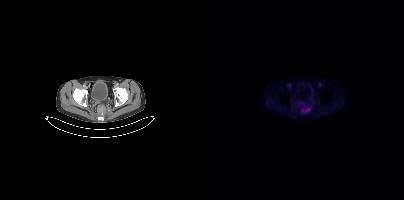
modality: PSMA PET/CT | tracer: 18F | view: axial
Coordinates are pixels of the whole 404×200 image, on the PET (right) panel. PSMA-avid tumor lesion bounding box (x1, y1, x2, y2): x1=302 y1=108 x2=310 y2=112.